Two-panel axial: CT | PSMA PET, 18F tracer. Acquired on Siemens Biograph mCT Flow 20. PET matrix 200×200, 4.1 mm in-plane voxel size.
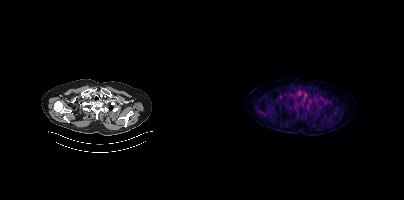
No PSMA-avid tumor lesions on this slice.